Paired axial CT (left) and PSMA PET (right), 68Ga-PSMA tracer. Acquired on Siemens Biograph mCT Flow 20.
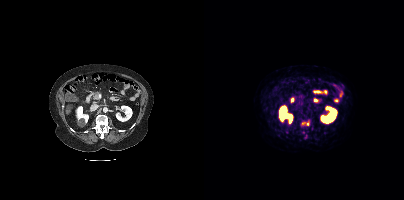
Coordinates are pixels of the whole 404×200 image, on the PET (right) panel. PSMA-avid tumor lesion bounding boxes (partial; 2 more foci not listed):
| # | x0 | y0 | x1 | y1 |
|---|---|---|---|---|
| 1 | 302 | 121 | 309 | 125 |